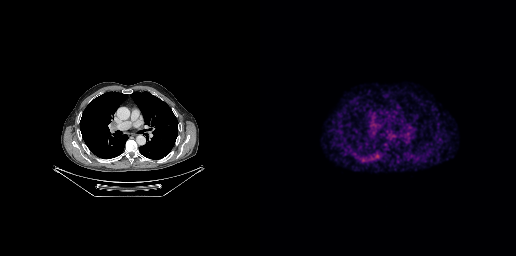
Only PSMA-avid lesion pieces thinner than 2 PET voxels on this slice (not listed).